Technique: Left: CT. Right: PSMA PET, same axial level, 18F-PSMA tracer. slice 100 of 263.
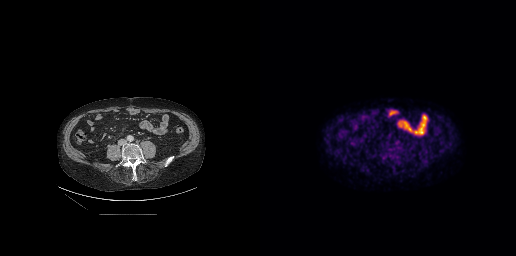
Findings: Coordinates are pixels of the whole 516×256 image, on the PET (right) panel. PSMA-avid tumor lesion bounding box (x1, y1, x2, y2): x1=395 y1=140 x2=401 y2=146.